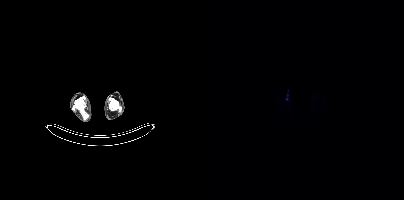
Paired axial CT (left) and PSMA PET (right), 18F-PSMA tracer. Coordinates are pixels of the whole 404×200 image, on the PET (right) panel. (showing 1 of 2 foci) Small PSMA-avid focus (2 to 4 PET voxels across) near (center x, center y): (286, 99).